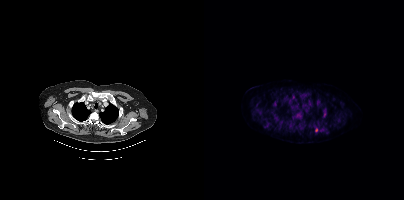
{"modality":"PSMA PET/CT","view":"axial","tracer":"18F-PSMA","image_size":[404,200],"boxes_on":"pet_panel","coord_format":"x0,y0,x1,y1","partial":true,"lesion_bboxes":[],"small_foci_centers":[[316,129]]}